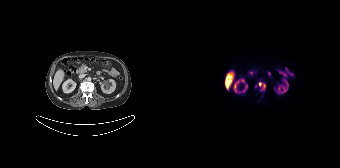
Coordinates are pixels of the whole 340×168 image, on the PET (right) panel. PSMA-avid tumor lesion bounding box (x0,y0,x1,y1): [255,82,265,91].